Two-panel axial: CT | PSMA PET, [18F]PSMA-1007 tracer.
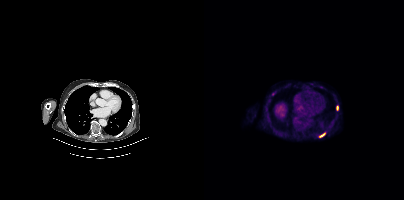
Coordinates are pixels of the whole 404×200 image, on the PET (right) panel. PSMA-avid tumor lesion bounding boxes (x0,y0,x1,y1): [336,105,338,110]; [319,133,325,137]. Small PSMA-avid focus (2 to 4 PET voxels across) near (center x, center y): (273, 93).